Paired axial CT (left) and PSMA PET (right), 18F-PSMA tracer.
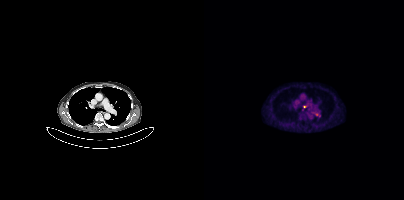
Coordinates are pixels of the whole 404×200 image, on the PET (right) panel. (showing 1 of 2 foci) Small PSMA-avid focus (2 to 4 PET voxels across) near (center x, center y): (304, 106).